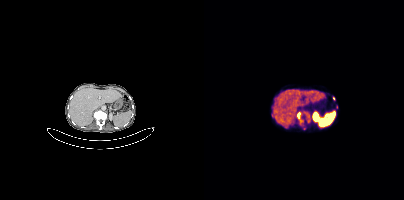
{"modality":"PSMA PET/CT","view":"axial","tracer":"68Ga-PSMA","image_size":[404,200],"boxes_on":"pet_panel","coord_format":"x0,y0,x1,y1","partial":true,"lesion_bboxes":[[297,112,303,123]],"small_foci_centers":[[333,98],[336,107],[308,116],[308,121],[271,114],[304,128]]}